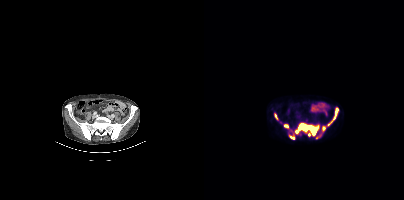
Left: CT. Right: PSMA PET, same axial level, [18F]PSMA-1007 tracer. Acquired on Siemens Biograph mCT Flow 20.
Coordinates are pixels of the whole 404×200 image, on the PET (right) panel. PSMA-avid tumor lesion bounding boxes (partial; 2 more foci not listed):
| # | x0 | y0 | x1 | y1 |
|---|---|---|---|---|
| 1 | 295 | 123 | 318 | 134 |
| 2 | 327 | 108 | 338 | 125 |
| 3 | 316 | 126 | 325 | 138 |
| 4 | 284 | 124 | 288 | 127 |
| 5 | 289 | 135 | 294 | 138 |
| 6 | 275 | 114 | 277 | 119 |
Small PSMA-avid focus (2 to 4 PET voxels across) near (center x, center y): (291, 131).